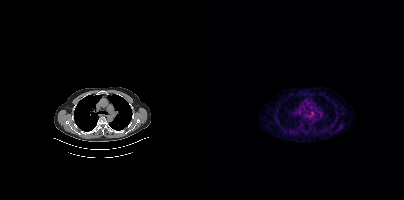
Paired axial CT (left) and PSMA PET (right), 68Ga tracer. PET matrix 200×200, 4.1 mm in-plane voxel size. Coordinates are pixels of the whole 404×200 image, on the PET (right) panel. Small PSMA-avid focus (2 to 4 PET voxels across) near (center x, center y): (312, 112).